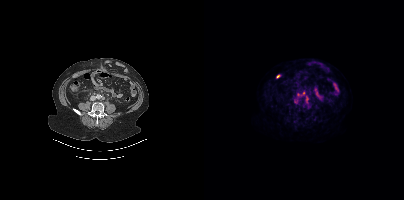
Coordinates are pixels of the whole 404×200 image, on the PET (right) panel. PSMA-avid tumor lesion bounding boxes:
| # | x0 | y0 | x1 | y1 |
|---|---|---|---|---|
| 1 | 297 | 91 | 305 | 97 |
Small PSMA-avid focus (2 to 4 PET voxels across) near (center x, center y): (306, 100).
Left: CT. Right: PSMA PET, same axial level, [18F]PSMA-1007 tracer.